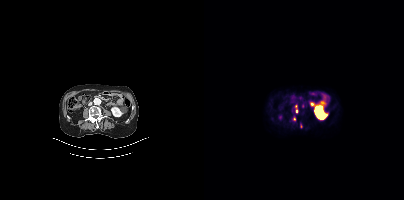
modality: PSMA PET/CT | tracer: 68Ga-PSMA | view: axial | PET matrix: 200×200
Coordinates are pixels of the whole 404×200 image, on the PET (right) panel. Small PSMA-avid foci (2 to 4 PET voxels across) near (center x, center y): (303, 105) (297, 110) (294, 119) (301, 125) (295, 106).